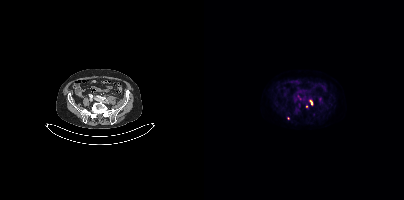
This slice has no annotated PSMA-avid lesion. Two-panel axial: CT | PSMA PET, 18F-PSMA tracer. Slice 132 of 397. PET matrix 200×200, 4.1 mm in-plane voxel size.